Left: CT. Right: PSMA PET, same axial level, 18F-PSMA tracer. Acquired on Siemens Biograph mCT Flow 20. Slice 172 of 454. PET matrix 200×200, 4.1 mm in-plane voxel size.
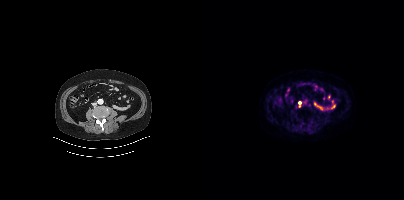
Coordinates are pixels of the whole 404×200 image, on the PET (right) panel. PSMA-avid tumor lesion bounding box (x0, y0)-(x1, y1): (299, 102)-(300, 106).